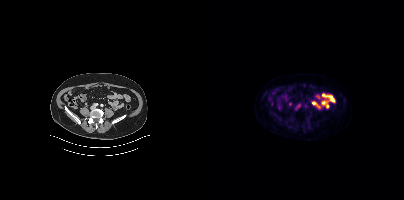
Negative for PSMA-avid disease on this slice.
modality: PSMA PET/CT | tracer: 18F | view: axial | PET matrix: 200×200